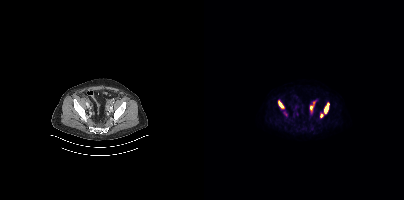
- Left: CT. Right: PSMA PET, same axial level, [18F]PSMA-1007 tracer
- acquired on Siemens Biograph mCT Flow 20
- PET matrix 200×200, 4.1 mm in-plane voxel size
Findings: Coordinates are pixels of the whole 404×200 image, on the PET (right) panel. PSMA-avid tumor lesion bounding boxes (x0,y0,x1,y1): [324,102,329,113], [278,101,283,108], [310,105,313,110]. Small PSMA-avid foci (2 to 4 PET voxels across) near (center x, center y): (321, 115), (313, 102).